Technique: Paired axial CT (left) and PSMA PET (right), 18F-PSMA tracer. acquired on Siemens Biograph mCT Flow 20.
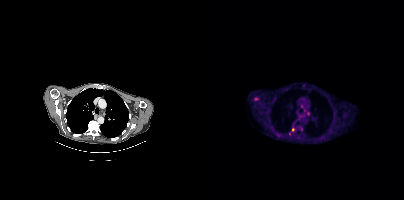
Findings: Coordinates are pixels of the whole 404×200 image, on the PET (right) panel. PSMA-avid tumor lesion bounding boxes (x1, y1, x2, y2): x1=292 y1=121 x2=295 y2=131; x1=254 y1=97 x2=258 y2=100. Small PSMA-avid foci (2 to 4 PET voxels across) near (center x, center y): (302, 106); (304, 110); (308, 114); (302, 129); (289, 133).